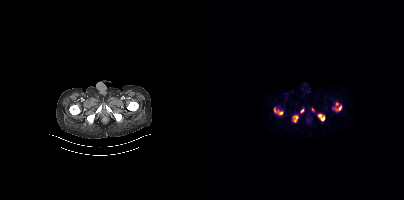
Left: CT. Right: PSMA PET, same axial level, 68Ga tracer. Slice position z = 348 mm. This slice has no annotated PSMA-avid lesion.